Two-panel axial: CT | PSMA PET, [18F]PSMA-1007 tracer.
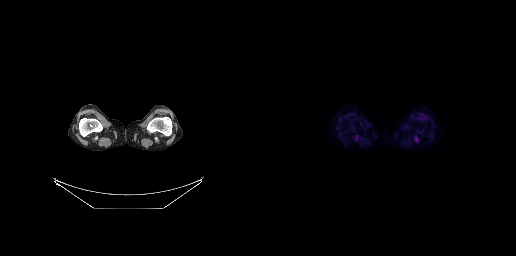
This slice has no annotated PSMA-avid lesion.